Paired axial CT (left) and PSMA PET (right), 18F tracer. PET matrix 256×256, 2.7 mm in-plane voxel size.
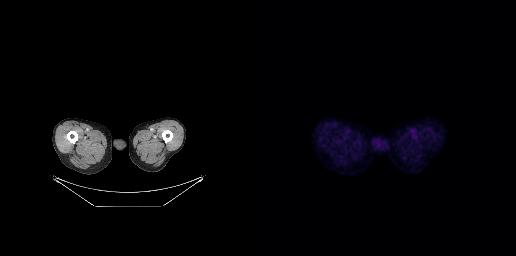
No PSMA-avid tumor lesions on this slice.